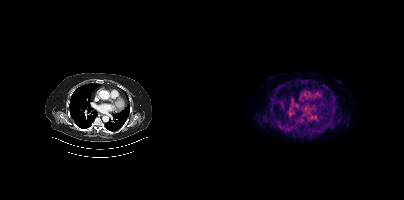
Findings: Negative for PSMA-avid disease on this slice.
- Paired axial CT (left) and PSMA PET (right), [18F]PSMA-1007 tracer
- slice 308 of 438